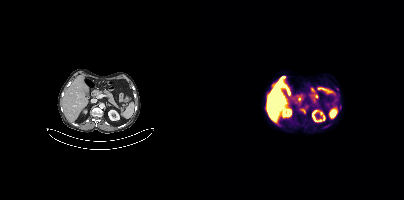
Paired axial CT (left) and PSMA PET (right), 18F-PSMA tracer. Acquired on Siemens Biograph mCT Flow 20. Slice 179 of 373.
Coordinates are pixels of the whole 404×200 image, on the PET (right) panel. PSMA-avid tumor lesion bounding boxes (partial; 1 more focus not listed):
| # | x0 | y0 | x1 | y1 |
|---|---|---|---|---|
| 1 | 300 | 108 | 305 | 113 |